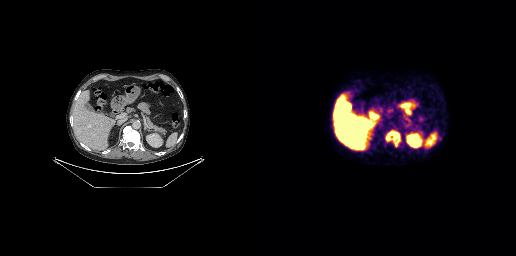
{"modality":"PSMA PET/CT","view":"axial","tracer":"[18F]PSMA-1007","image_size":[516,256],"boxes_on":"pet_panel","coord_format":"x0,y0,x1,y1","lesion_bboxes":[[385,130,400,146]]}